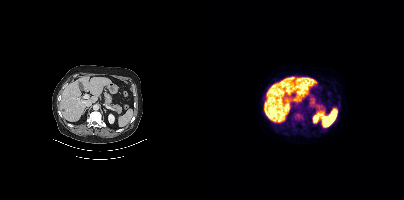
No PSMA-avid tumor lesions on this slice.